Left: CT. Right: PSMA PET, same axial level, [18F]PSMA-1007 tracer. Acquired on Siemens Biograph mCT Flow 20. PET matrix 200×200, 4.1 mm in-plane voxel size.
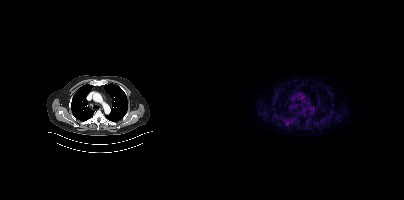
Coordinates are pixels of the whole 404×200 image, on the PET (right) panel. Small PSMA-avid foci (2 to 4 PET voxels across) near (center x, center y): (295, 105) / (285, 123).